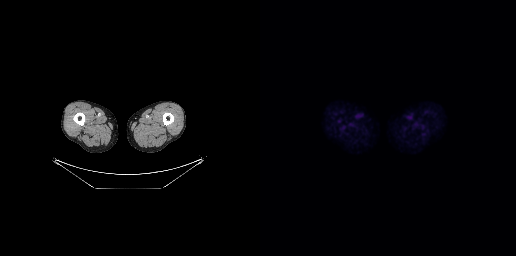
{"image_size":[516,256],"boxes_on":"pet_panel","coord_format":"x0,y0,x1,y1","psma_avid_lesions":false,"modality":"PSMA PET/CT","view":"axial","tracer":"18F"}